Two-panel axial: CT | PSMA PET, [18F]PSMA-1007 tracer. Acquired on Siemens Biograph mCT Flow 20. PET matrix 200×200, 4.1 mm in-plane voxel size. The face region was removed for patient privacy by blanking a rectangle over the head.
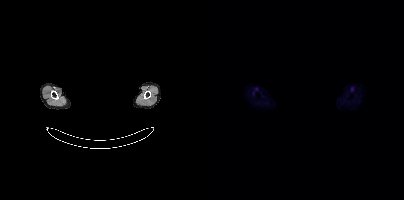
No tumor lesions annotated on this slice.